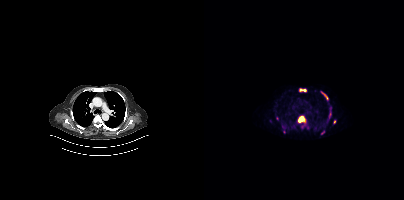
Coordinates are pixels of the whole 404×200 image, on the PET (right) panel. (showing 6 of 8 foci) PSMA-avid tumor lesion bounding boxes (x0, y0)-(x1, y1): (297, 116)-(306, 127) / (322, 92)-(326, 97) / (328, 114)-(331, 119) / (300, 89)-(305, 91) / (329, 106)-(331, 110). Small PSMA-avid focus (2 to 4 PET voxels across) near (center x, center y): (334, 121). Two-panel axial: CT | PSMA PET, 68Ga tracer. Slice 297 of 397.